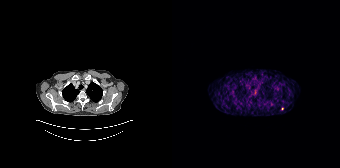
Coordinates are pixels of the whole 340×168 image, on the PET (right) panel. Small PSMA-avid focus (2 to 4 PET voxels across) near (center x, center y): (282, 108).